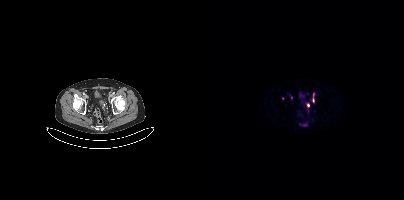
Coordinates are pixels of the whole 404×200 image, on the PET (right) panel. (showing 5 of 6 foci) PSMA-avid tumor lesion bounding boxes (x1, y1, x2, y2): x1=312 y1=93 x2=314 y2=103 / x1=300 y1=124 x2=306 y2=125. Small PSMA-avid foci (2 to 4 PET voxels across) near (center x, center y): (308, 105) / (291, 97) / (282, 98). Left: CT. Right: PSMA PET, same axial level, [68Ga]Ga-PSMA-11 tracer. PET matrix 200×200, 4.1 mm in-plane voxel size.